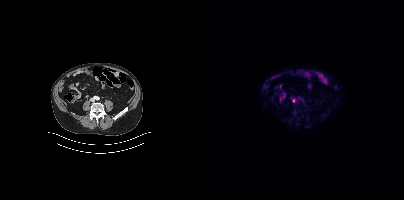
Left: CT. Right: PSMA PET, same axial level, 18F tracer. Acquired on Siemens Biograph mCT Flow 20. Coordinates are pixels of the whole 404×200 image, on the PET (right) panel. Small PSMA-avid focus (2 to 4 PET voxels across) near (center x, center y): (293, 100).